Two-panel axial: CT | PSMA PET, 18F tracer. PET matrix 200×200, 4.1 mm in-plane voxel size.
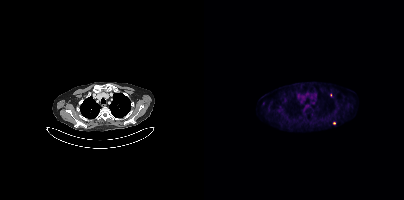
Coordinates are pixels of the whole 404×200 image, on the PET (right) panel. (showing 1 of 2 foci) Small PSMA-avid focus (2 to 4 PET voxels across) near (center x, center y): (334, 122).